- Left: CT. Right: PSMA PET, same axial level, 18F-PSMA tracer
- slice position z = 164 mm
- PET matrix 200×200, 4.1 mm in-plane voxel size
- the face region was removed for patient privacy by blanking a rectangle over the head
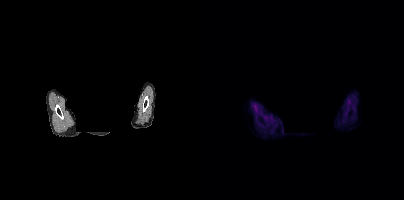
Findings: This slice has no annotated PSMA-avid lesion.